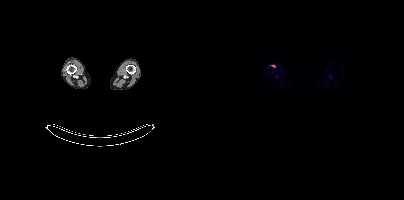
Coordinates are pixels of the whole 404×200 image, on the PET (right) panel. Small PSMA-avid focus (2 to 4 PET voxels across) near (center x, center y): (273, 65).